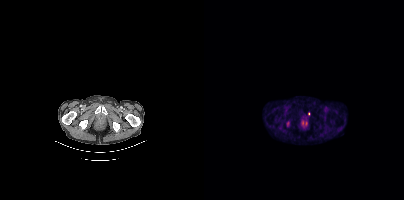
Two-panel axial: CT | PSMA PET, 18F-PSMA tracer. Slice position z = -1474 mm. PET matrix 200×200, 4.1 mm in-plane voxel size.
Coordinates are pixels of the whole 404×200 image, on the PET (right) panel. PSMA-avid tumor lesion bounding boxes:
| # | x0 | y0 | x1 | y1 |
|---|---|---|---|---|
| 1 | 286 | 122 | 289 | 126 |
Small PSMA-avid focus (2 to 4 PET voxels across) near (center x, center y): (308, 113).